- Left: CT. Right: PSMA PET, same axial level, [18F]PSMA-1007 tracer
- acquired on Siemens Biograph mCT Flow 20
- PET matrix 200×200, 4.1 mm in-plane voxel size
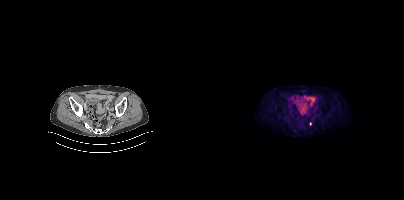
Findings: Only PSMA-avid lesion pieces thinner than 2 PET voxels on this slice (not listed).